- Two-panel axial: CT | PSMA PET, 68Ga tracer
- slice 12 of 195
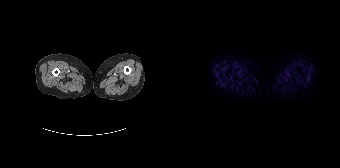
Findings: This slice has no annotated PSMA-avid lesion.